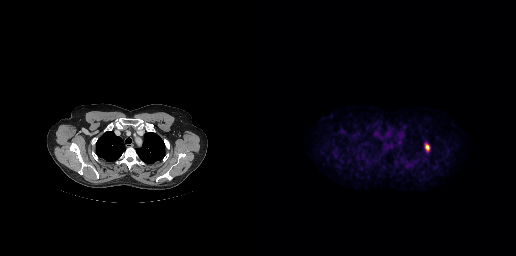
- Paired axial CT (left) and PSMA PET (right), 18F-PSMA tracer
- acquired on GE Discovery 690
Findings: Coordinates are pixels of the whole 516×256 image, on the PET (right) panel. PSMA-avid tumor lesion bounding box (x0, y0)-(x1, y1): (425, 144)-(429, 150).